modality: PSMA PET/CT | tracer: 18F-PSMA | view: axial | deidentification: face masked with black rectangle
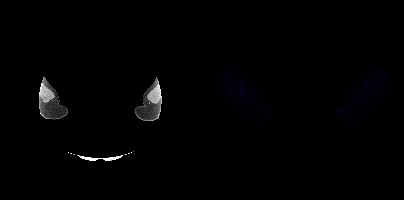
No PSMA-avid tumor lesions on this slice.